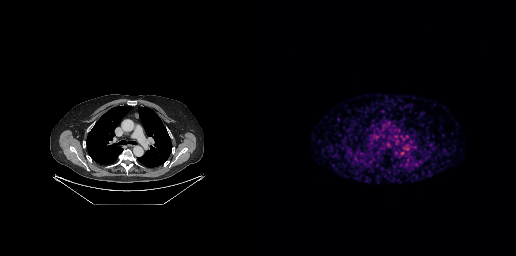
modality: PSMA PET/CT | tracer: 68Ga | view: axial
Negative for PSMA-avid disease on this slice.